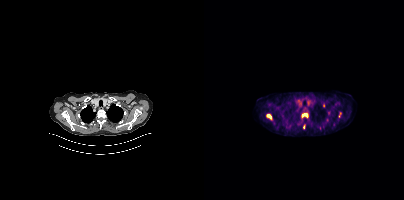
Findings: Coordinates are pixels of the whole 404×200 image, on the PET (right) panel. (showing 5 of 6 foci) PSMA-avid tumor lesion bounding boxes (x1, y1, x2, y2): x1=301 y1=113 x2=308 y2=117 | x1=267 y1=114 x2=271 y2=118 | x1=339 y1=113 x2=340 y2=117. Small PSMA-avid foci (2 to 4 PET voxels across) near (center x, center y): (303, 126) | (323, 105).
Technique: Two-panel axial: CT | PSMA PET, 18F-PSMA tracer. PET matrix 200×200, 4.1 mm in-plane voxel size.